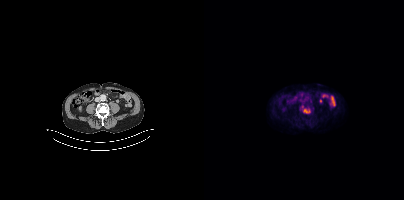
{"modality":"PSMA PET/CT","view":"axial","tracer":"[18F]PSMA-1007","image_size":[404,200],"boxes_on":"pet_panel","coord_format":"x0,y0,x1,y1","partial":true,"lesion_bboxes":[[303,109,310,113]]}